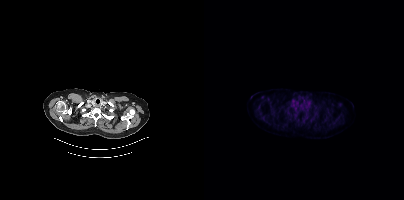
No tumor lesions annotated on this slice.
modality: PSMA PET/CT | tracer: 18F | view: axial